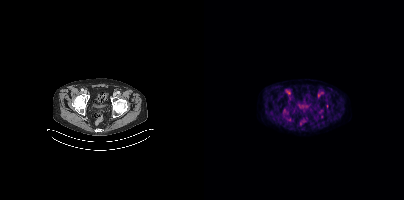
Coordinates are pixels of the whole 404×200 image, on the PET (right) panel. PSMA-avid tumor lesion bounding box (x1, y1, x2, y2): x1=283 y1=109 x2=284 y2=113.